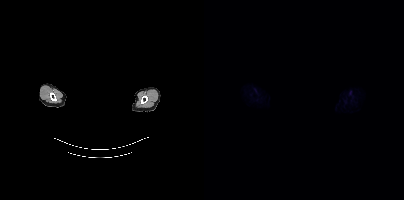
An anonymization step blacked out a rectangle over the head in this scan.
No PSMA-avid tumor lesions on this slice.